Technique: Paired axial CT (left) and PSMA PET (right), 18F-PSMA tracer.
Note: De-identified by setting a box covering the face to black before release.
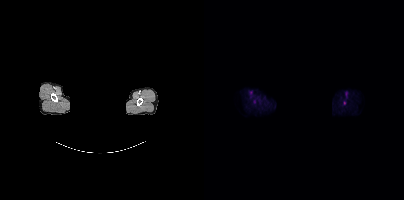
Findings: Coordinates are pixels of the whole 404×200 image, on the PET (right) panel. Small PSMA-avid focus (2 to 4 PET voxels across) near (center x, center y): (344, 102).